- Two-panel axial: CT | PSMA PET, 18F tracer
- a rectangular block over the head has been blanked out for de-identification
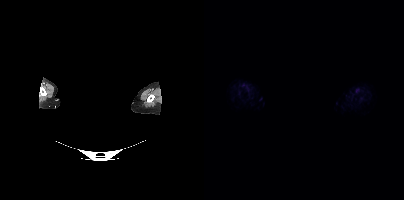
Findings: This slice has no annotated PSMA-avid lesion.